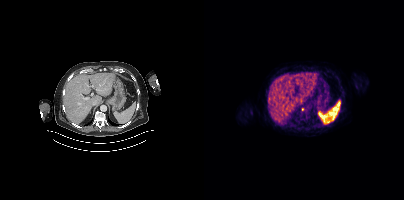
Coordinates are pixels of the whole 404×200 image, on the PET (right) panel. Small PSMA-avid focus (2 to 4 PET voxels across) near (center x, center y): (302, 109).